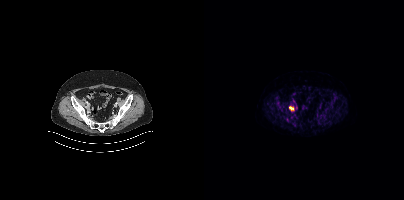
Coordinates are pixels of the whole 404×200 image, on the PET (right) panel. PSMA-avid tumor lesion bounding box (x0,y0,x1,y1): [289,106,293,110].